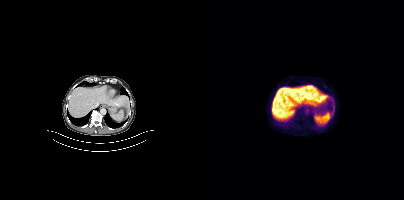
No PSMA-avid tumor lesions on this slice.
modality: PSMA PET/CT | tracer: [18F]PSMA-1007 | view: axial | PET matrix: 200×200